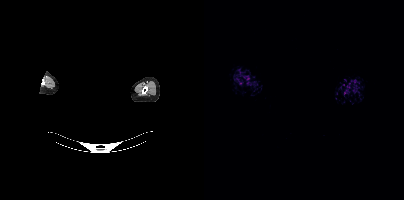
This slice has no annotated PSMA-avid lesion. Left: CT. Right: PSMA PET, same axial level, [18F]PSMA-1007 tracer. Slice position z = -792 mm. An anonymization step blacked out a rectangle over the head in this scan.